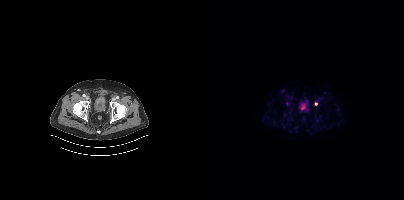
Two-panel axial: CT | PSMA PET, 18F-PSMA tracer. Slice 88 of 444. Coordinates are pixels of the whole 404×200 image, on the PET (right) panel. Small PSMA-avid focus (2 to 4 PET voxels across) near (center x, center y): (316, 103).